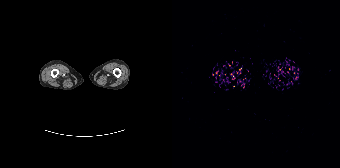
No tumor lesions annotated on this slice.